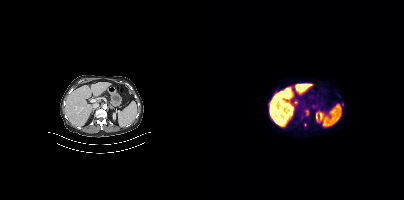
Coordinates are pixels of the whole 404×200 image, on the PET (right) panel. PSMA-avid tumor lesion bounding box (x1, y1, x2, y2): x1=306 y1=110 x2=308 y2=114. Small PSMA-avid foci (2 to 4 PET voxels across) near (center x, center y): (305, 124) | (342, 104). Paired axial CT (left) and PSMA PET (right), [18F]PSMA-1007 tracer. Slice 208 of 413. PET matrix 200×200, 4.1 mm in-plane voxel size.